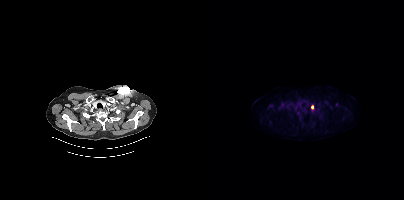
Coordinates are pixels of the whole 404×200 image, on the PET (right) panel. Small PSMA-avid focus (2 to 4 PET voxels across) near (center x, center y): (312, 106).
modality: PSMA PET/CT | tracer: [18F]PSMA-1007 | view: axial